- Left: CT. Right: PSMA PET, same axial level, 18F-PSMA tracer
- acquired on Siemens Biograph mCT Flow 20
- PET matrix 200×200, 4.1 mm in-plane voxel size
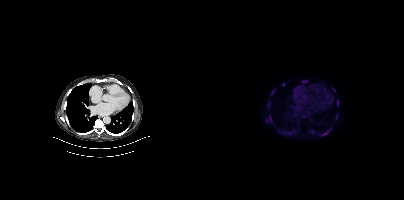
Findings: Coordinates are pixels of the whole 404×200 image, on the PET (right) panel. (showing 9 of 10 foci) PSMA-avid tumor lesion bounding boxes (x0, y0)-(x1, y1): (321, 129)-(330, 135) | (266, 116)-(271, 121) | (267, 101)-(270, 108) | (302, 80)-(307, 82) | (337, 100)-(338, 104) | (336, 114)-(337, 118). Small PSMA-avid foci (2 to 4 PET voxels across) near (center x, center y): (333, 89) | (271, 93) | (283, 84).